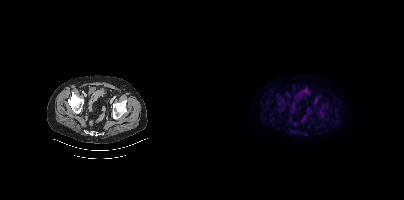
No tumor lesions annotated on this slice.